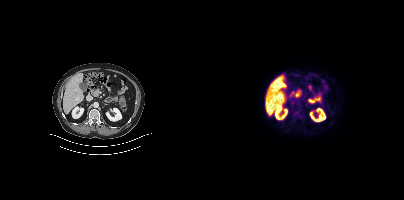
- Paired axial CT (left) and PSMA PET (right), 18F-PSMA tracer
- slice position z = -570 mm
- PET matrix 200×200, 4.1 mm in-plane voxel size
Findings: Only PSMA-avid lesion pieces thinner than 2 PET voxels on this slice (not listed).